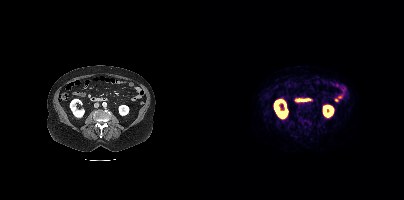
Findings: This slice has no annotated PSMA-avid lesion.
Technique: Left: CT. Right: PSMA PET, same axial level, [68Ga]Ga-PSMA-11 tracer. acquired on Siemens Biograph mCT Flow 20. slice position z = 513 mm.